Technique: Left: CT. Right: PSMA PET, same axial level, [18F]PSMA-1007 tracer. acquired on Siemens Biograph mCT Flow 20.
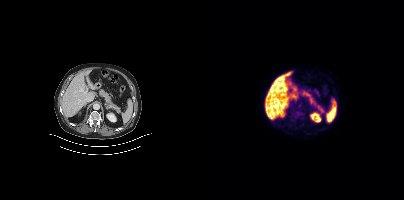
Findings: This slice has no annotated PSMA-avid lesion.